modality: PSMA PET/CT | tracer: 18F | view: axial | PET matrix: 200×200
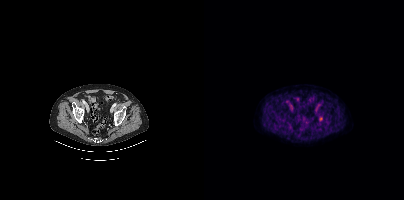
Negative for PSMA-avid disease on this slice.